- Two-panel axial: CT | PSMA PET, 18F tracer
- acquired on GE Discovery 690
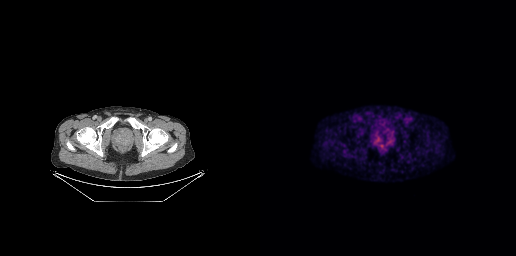
Findings: Coordinates are pixels of the whole 516×256 image, on the PET (right) panel. PSMA-avid tumor lesion bounding box (x0, y0)-(x1, y1): (391, 133)-(393, 137).